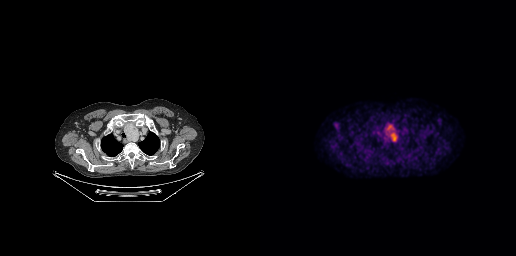
Coordinates are pixels of the whole 516×256 image, on the PET (right) panel. (showing 1 of 2 foci) PSMA-avid tumor lesion bounding box (x0,y0,x1,y1): [385,124,397,141].
modality: PSMA PET/CT | tracer: 18F-PSMA | view: axial | PET matrix: 256×256